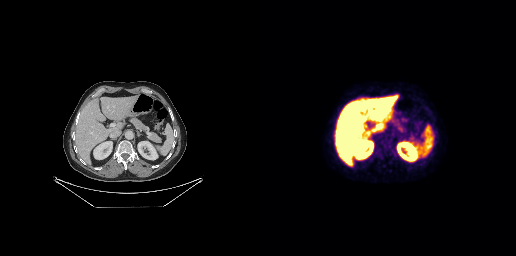
Left: CT. Right: PSMA PET, same axial level, 18F tracer. Slice 144 of 263. PET matrix 256×256, 2.7 mm in-plane voxel size. Negative for PSMA-avid disease on this slice.